Technique: Paired axial CT (left) and PSMA PET (right), 68Ga-PSMA tracer. acquired on Siemens Biograph 64-4R TruePoint. slice position z = -616 mm.
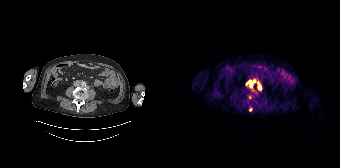
Findings: Coordinates are pixels of the whole 340×168 image, on the PET (right) panel. (showing 3 of 4 foci) PSMA-avid tumor lesion bounding boxes (x1, y1, x2, y2): x1=249 y1=80 x2=255 y2=87; x1=258 y1=82 x2=261 y2=89. Small PSMA-avid focus (2 to 4 PET voxels across) near (center x, center y): (250, 109).